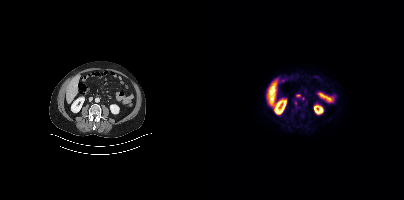
modality: PSMA PET/CT | tracer: 18F-PSMA | view: axial
No PSMA-avid tumor lesions on this slice.